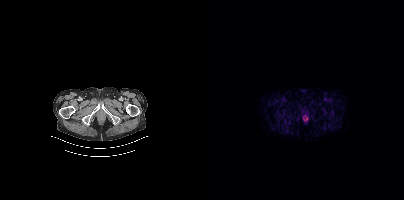
No tumor lesions annotated on this slice.